modality: PSMA PET/CT | tracer: [18F]PSMA-1007 | view: axial
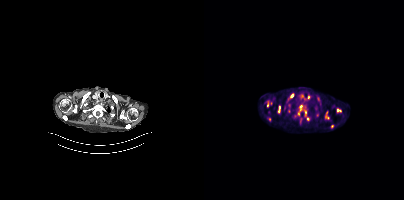
Coordinates are pixels of the whole 404×200 image, on the PET (right) panel. (showing 6 of 7 foci) PSMA-avid tumor lesion bounding boxes (x0, y0)-(x1, y1): (298, 105)-(309, 120) | (287, 98)-(290, 102). Small PSMA-avid foci (2 to 4 PET voxels across) near (center x, center y): (292, 95) | (270, 119) | (308, 97) | (289, 104).